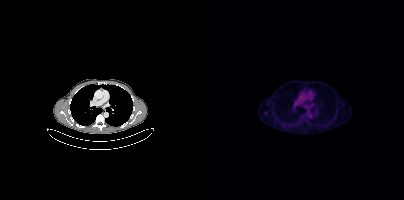
Findings: Only PSMA-avid lesion pieces thinner than 2 PET voxels on this slice (not listed).
- Paired axial CT (left) and PSMA PET (right), 18F tracer